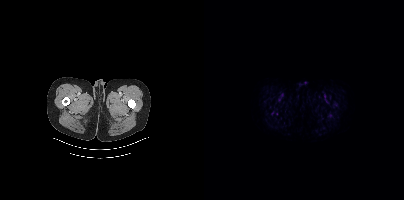
modality: PSMA PET/CT | tracer: 18F | view: axial
Negative for PSMA-avid disease on this slice.